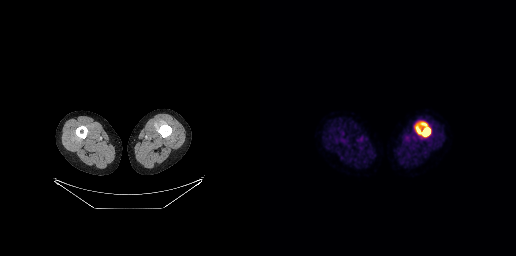
Findings: Coordinates are pixels of the whole 516×256 image, on the PET (right) panel. PSMA-avid tumor lesion bounding box (x1, y1, x2, y2): x1=415 y1=122 x2=430 y2=136.
- Paired axial CT (left) and PSMA PET (right), 18F tracer
- PET matrix 256×256, 2.7 mm in-plane voxel size